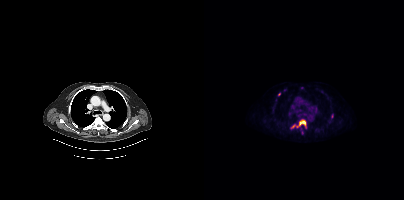
Left: CT. Right: PSMA PET, same axial level, 18F tracer. Slice position z = -934 mm. PET matrix 200×200, 4.1 mm in-plane voxel size. Coordinates are pixels of the whole 404×200 image, on the PET (right) panel. (showing 3 of 6 foci) PSMA-avid tumor lesion bounding box (x0, y0)-(x1, y1): (291, 121)-(306, 128). Small PSMA-avid foci (2 to 4 PET voxels across) near (center x, center y): (284, 90) | (279, 94).